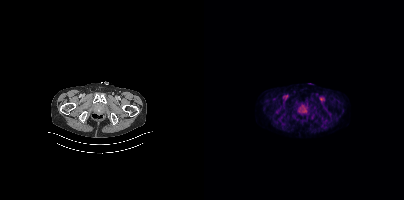
Coordinates are pixels of the whole 404×200 image, on the PET (right) panel. PSMA-avid tumor lesion bounding box (x0, y0)-(x1, y1): (298, 105)-(308, 114). Two-panel axial: CT | PSMA PET, 18F-PSMA tracer. Acquired on Siemens Biograph mCT Flow 20. PET matrix 200×200, 4.1 mm in-plane voxel size.